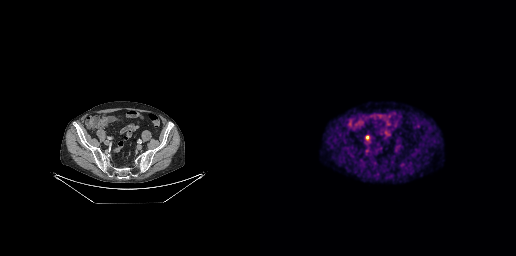
Coordinates are pixels of the whole 516×256 image, on the PET (right) panel. Small PSMA-avid focus (2 to 4 PET voxels across) near (center x, center y): (367, 137). Paired axial CT (left) and PSMA PET (right), [18F]PSMA-1007 tracer. Acquired on GE Discovery 690. PET matrix 256×256, 2.7 mm in-plane voxel size.